modality: PSMA PET/CT | tracer: 18F | view: axial
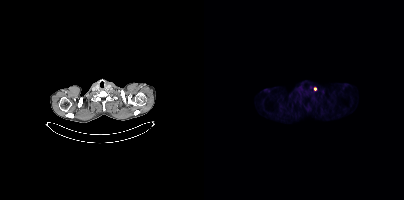
Coordinates are pixels of the whole 404×200 image, on the PET (right) panel. Small PSMA-avid focus (2 to 4 PET voxels across) near (center x, center y): (315, 88).